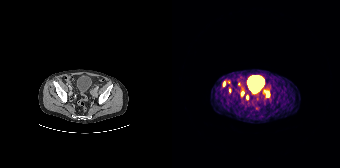
- Paired axial CT (left) and PSMA PET (right), 68Ga tracer
Findings: Coordinates are pixels of the whole 340×168 image, on the PET (right) panel. PSMA-avid tumor lesion bounding boxes (x0,y0,x1,y1): [265,91,269,96] [241,91,244,96]. Small PSMA-avid foci (2 to 4 PET voxels across) near (center x, center y): (224, 83) (247, 97) (229, 90).